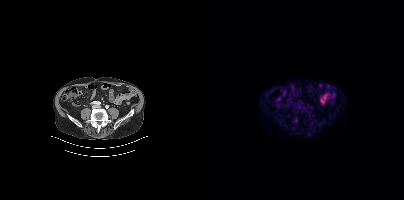
{"modality":"PSMA PET/CT","view":"axial","tracer":"[18F]PSMA-1007","image_size":[404,200],"boxes_on":"pet_panel","coord_format":"x0,y0,x1,y1","psma_avid_lesions":false}